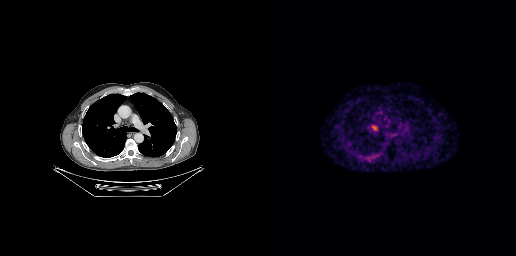
modality: PSMA PET/CT | tracer: [68Ga]Ga-PSMA-11 | view: axial | PET matrix: 256×256
Coordinates are pixels of the whole 516×256 image, on the PET (right) panel. PSMA-avid tumor lesion bounding boxes (x1, y1, x2, y2): x1=371 y1=125 x2=377 y2=130 | x1=379 y1=123 x2=382 y2=127.